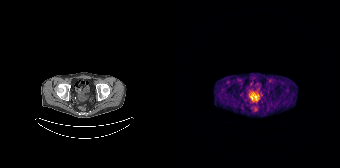
Paired axial CT (left) and PSMA PET (right), 68Ga tracer. Acquired on Siemens Biograph 64-4R TruePoint. Slice position z = -1656 mm. This slice has no annotated PSMA-avid lesion.